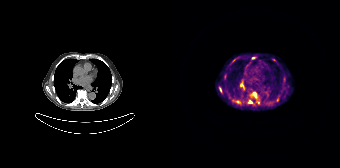
Paired axial CT (left) and PSMA PET (right), 68Ga-PSMA tracer. Coordinates are pixels of the whole 340×168 image, on the PET (right) panel. (showing 10 of 12 foci) PSMA-avid tumor lesion bounding boxes (x0, y0)-(x1, y1): (232, 99)-(240, 103) / (240, 84)-(244, 89) / (253, 92)-(256, 97) / (219, 87)-(221, 92) / (232, 57)-(238, 61). Small PSMA-avid foci (2 to 4 PET voxels across) near (center x, center y): (249, 96) / (250, 102) / (273, 59) / (253, 57) / (277, 100).